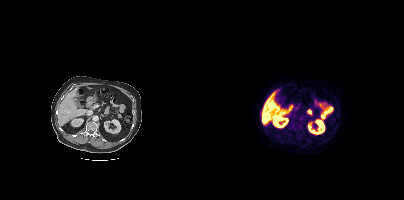
Negative for PSMA-avid disease on this slice.